modality: PSMA PET/CT | tracer: 18F-PSMA | view: axial
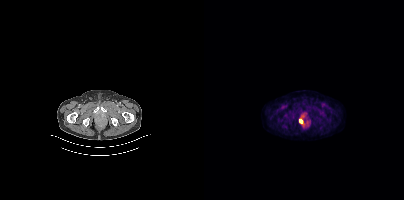
Coordinates are pixels of the whole 404×200 image, on the PET (right) panel. PSMA-avid tumor lesion bounding box (x1, y1, x2, y2): x1=299 y1=119 x2=302 y2=123.